- Paired axial CT (left) and PSMA PET (right), 18F tracer
- acquired on Siemens Biograph mCT Flow 20
- slice position z = -866 mm
- PET matrix 200×200, 4.1 mm in-plane voxel size
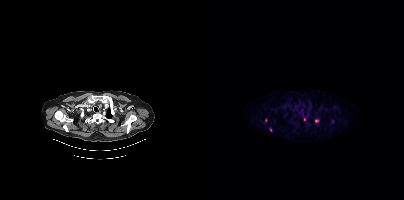
Findings: Coordinates are pixels of the whole 404×200 image, on the PET (right) panel. PSMA-avid tumor lesion bounding box (x0,y0,x1,y1): [315,119,319,122]. Small PSMA-avid foci (2 to 4 PET voxels across) near (center x, center y): (304, 119); (270, 129); (265, 120); (332, 121).